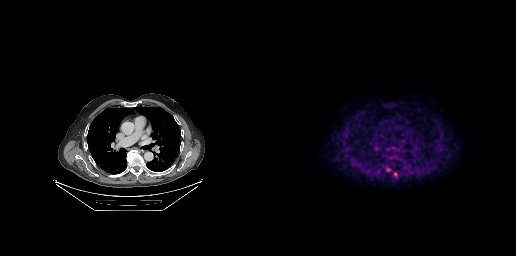
Findings: Coordinates are pixels of the whole 516×256 image, on the PET (right) panel. (showing 1 of 2 foci) Small PSMA-avid focus (2 to 4 PET voxels across) near (center x, center y): (387, 169).
- Two-panel axial: CT | PSMA PET, 18F-PSMA tracer
- slice 216 of 299